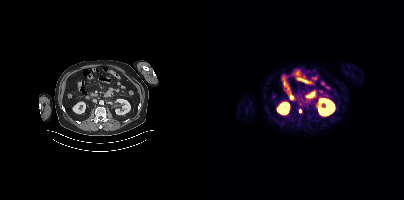
Left: CT. Right: PSMA PET, same axial level, 68Ga tracer. Slice position z = -1248 mm. Coordinates are pixels of the whole 404×200 image, on the PET (right) panel. Small PSMA-avid focus (2 to 4 PET voxels across) near (center x, center y): (300, 111).